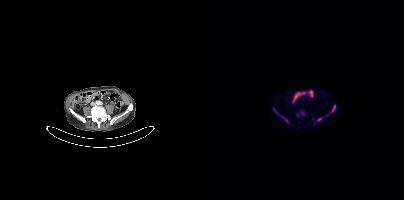
Coordinates are pixels of the whole 404×200 image, on the PET (right) panel. PSMA-avid tumor lesion bounding boxes (x1, y1, x2, y2): x1=273 y1=109 x2=288 y2=122 / x1=331 y1=105 x2=335 y2=112. Small PSMA-avid focus (2 to 4 PET voxels across) near (center x, center y): (319, 119).